Paired axial CT (left) and PSMA PET (right), 18F-PSMA tracer. PET matrix 200×200, 4.1 mm in-plane voxel size.
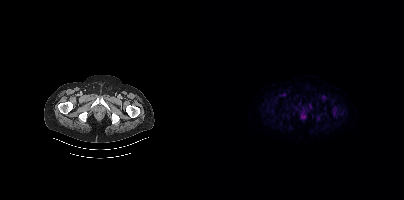
Coordinates are pixels of the whole 404×200 image, on the PET (right) panel. PSMA-avid tumor lesion bounding boxes (partial; 1 more focus not listed):
| # | x0 | y0 | x1 | y1 |
|---|---|---|---|---|
| 1 | 317 | 116 | 320 | 120 |
Small PSMA-avid foci (2 to 4 PET voxels across) near (center x, center y): (334, 113); (341, 112); (287, 116); (297, 106).